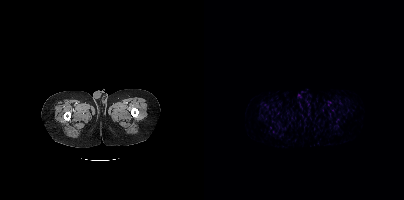
{"modality":"PSMA PET/CT","view":"axial","tracer":"68Ga","image_size":[404,200],"boxes_on":"pet_panel","coord_format":"x0,y0,x1,y1","psma_avid_lesions":false}